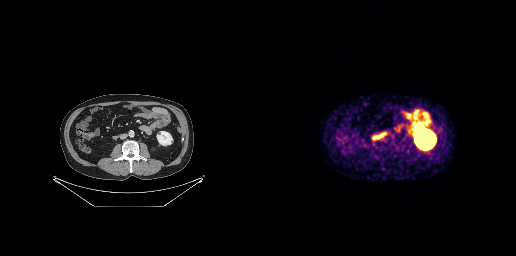
modality: PSMA PET/CT | tracer: [68Ga]Ga-PSMA-11 | view: axial | PET matrix: 256×256
No tumor lesions annotated on this slice.